- Paired axial CT (left) and PSMA PET (right), 18F-PSMA tracer
- acquired on Siemens Biograph mCT Flow 20
- PET matrix 200×200, 4.1 mm in-plane voxel size
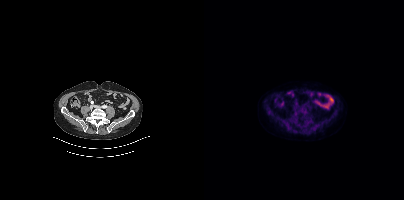
Findings: Only PSMA-avid lesion pieces thinner than 2 PET voxels on this slice (not listed).